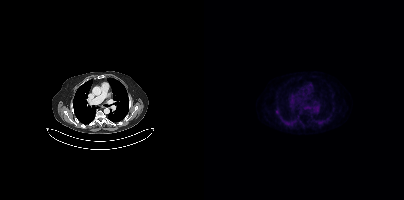
Findings: Coordinates are pixels of the whole 404×200 image, on the PET (right) panel. Small PSMA-avid focus (2 to 4 PET voxels across) near (center x, center y): (276, 112).
Technique: Two-panel axial: CT | PSMA PET, 18F-PSMA tracer. acquired on Siemens Biograph mCT Flow 20.